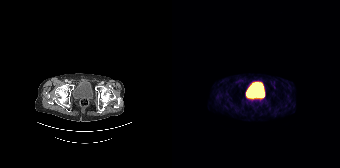
modality: PSMA PET/CT | tracer: 68Ga-PSMA | view: axial
Negative for PSMA-avid disease on this slice.